modality: PSMA PET/CT | tracer: 18F-PSMA | view: axial
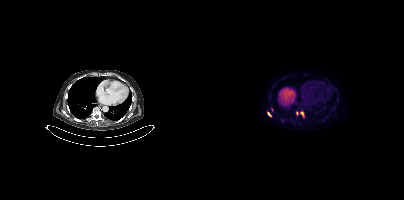
Coordinates are pixels of the whole 404×200 image, on the PET (right) panel. (showing 3 of 4 foci) PSMA-avid tumor lesion bounding boxes (x1, y1, x2, y2): x1=301 y1=112 x2=303 y2=116 | x1=268 y1=112 x2=270 y2=116. Small PSMA-avid focus (2 to 4 PET voxels across) near (center x, center y): (272, 109).